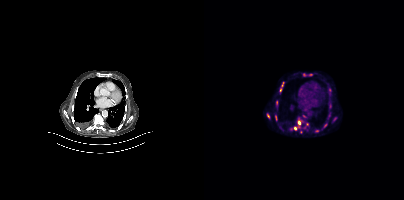
Paired axial CT (left) and PSMA PET (right), 18F tracer. Slice position z = -1089 mm. Coordinates are pixels of the whole 404×200 image, on the PET (right) panel. (showing 12 of 17 foci) PSMA-avid tumor lesion bounding boxes (x0, y0)-(x1, y1): (294, 120)-(303, 130) | (279, 82)-(284, 91) | (266, 113)-(270, 119) | (303, 123)-(308, 128) | (329, 88)-(331, 94) | (275, 115)-(277, 120). Small PSMA-avid foci (2 to 4 PET voxels across) near (center x, center y): (304, 74) | (334, 118) | (316, 130) | (276, 102) | (325, 125) | (329, 115).